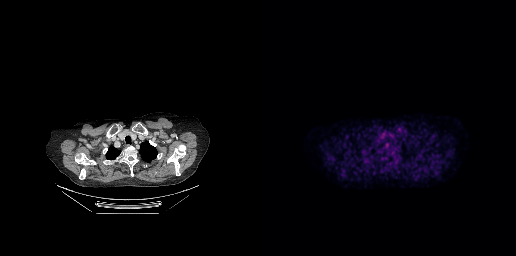
{"modality":"PSMA PET/CT","view":"axial","tracer":"18F","image_size":[516,256],"boxes_on":"pet_panel","coord_format":"x0,y0,x1,y1","lesion_bboxes":[[392,163,396,168]]}